- Two-panel axial: CT | PSMA PET, 18F tracer
- acquired on Siemens Biograph mCT Flow 20
- slice 103 of 427
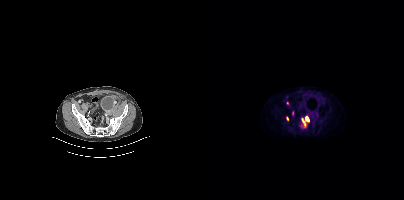
Findings: Coordinates are pixels of the whole 404×200 image, on the PET (right) panel. (showing 3 of 5 foci) PSMA-avid tumor lesion bounding box (x1, y1, x2, y2): x1=301 y1=116 x2=309 y2=127. Small PSMA-avid foci (2 to 4 PET voxels across) near (center x, center y): (287, 118) / (287, 102).